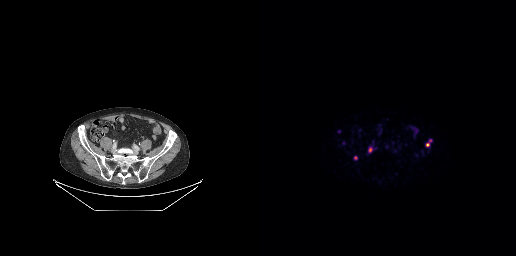
Coordinates are pixels of the whole 516×256 image, on the PET (right) panel. (showing 3 of 4 foci) PSMA-avid tumor lesion bounding box (x0, y0)-(x1, y1): (369, 147)-(372, 152). Small PSMA-avid foci (2 to 4 PET voxels across) near (center x, center y): (427, 144) | (355, 157).